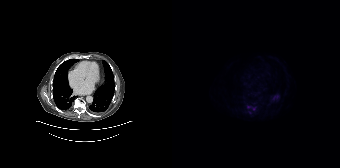
Left: CT. Right: PSMA PET, same axial level, [18F]PSMA-1007 tracer. Coordinates are pixels of the whole 340×168 image, on the PET (right) panel. Small PSMA-avid foci (2 to 4 PET voxels across) near (center x, center y): (248, 106); (253, 108).